Left: CT. Right: PSMA PET, same axial level, 68Ga-PSMA tracer. Acquired on Siemens Biograph 64-4R TruePoint. Slice position z = -854 mm.
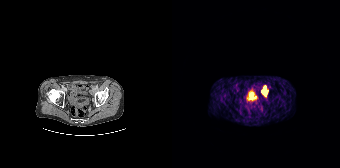
Coordinates are pixels of the whole 340×168 image, on the PET (right) panel. PSMA-avid tumor lesion bounding box (x1, y1, x2, y2): x1=262 y1=86 x2=267 y2=95.